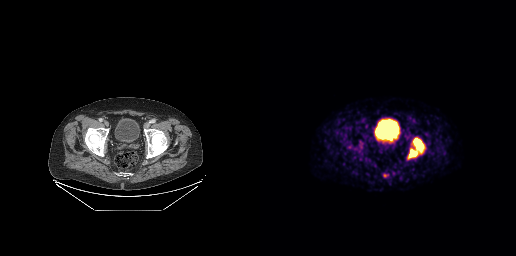
Technique: Paired axial CT (left) and PSMA PET (right), 68Ga tracer. acquired on GE Discovery 690. slice position z = -787 mm. PET matrix 256×256, 2.7 mm in-plane voxel size.
Findings: Coordinates are pixels of the whole 516×256 image, on the PET (right) panel. PSMA-avid tumor lesion bounding box (x0, y0)-(x1, y1): (408, 137)-(424, 158). Small PSMA-avid focus (2 to 4 PET voxels across) near (center x, center y): (385, 175).